Technique: Left: CT. Right: PSMA PET, same axial level, [18F]PSMA-1007 tracer. PET matrix 200×200, 4.1 mm in-plane voxel size.
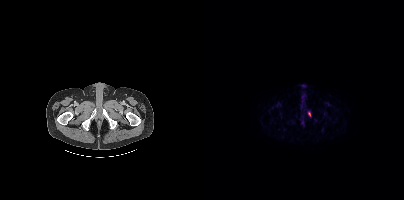
Findings: Coordinates are pixels of the whole 404×200 image, on the PET (right) panel. Small PSMA-avid focus (2 to 4 PET voxels across) near (center x, center y): (309, 113).